Left: CT. Right: PSMA PET, same axial level, 18F tracer. Acquired on Siemens Biograph mCT Flow 20. Slice position z = -399 mm.
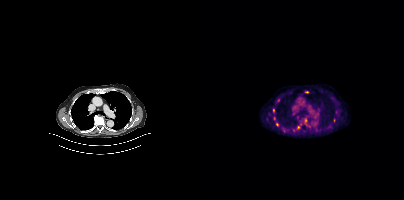
Coordinates are pixels of the whole 404×200 image, on the PET (right) panel. (showing 3 of 6 foci) Small PSMA-avid foci (2 to 4 PET voxels across) near (center x, center y): (273, 109) / (276, 124) / (298, 127).